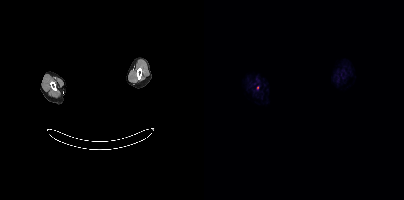
Left: CT. Right: PSMA PET, same axial level, 18F tracer. Slice position z = -822 mm. Privacy masking over the head, with the pixels inside a rectangle set to black. Coordinates are pixels of the whole 404×200 image, on the PET (right) panel. Small PSMA-avid focus (2 to 4 PET voxels across) near (center x, center y): (257, 87).